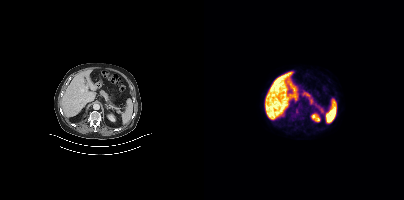
No PSMA-avid tumor lesions on this slice. Paired axial CT (left) and PSMA PET (right), 18F-PSMA tracer. Slice 217 of 413. PET matrix 200×200, 4.1 mm in-plane voxel size.